Left: CT. Right: PSMA PET, same axial level, 18F-PSMA tracer. PET matrix 200×200, 4.1 mm in-plane voxel size.
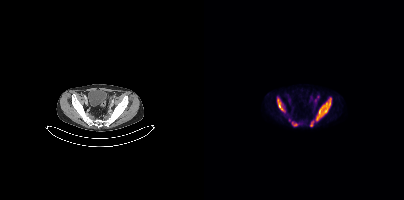
Coordinates are pixels of the whole 404×200 image, on the PET (right) panel. (showing 3 of 5 foci) PSMA-avid tumor lesion bounding boxes (x0, y0)-(x1, y1): (310, 97)-(331, 126) / (277, 97)-(285, 112) / (292, 122)-(297, 126).